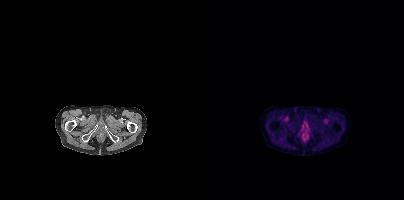
Findings: No PSMA-avid tumor lesions on this slice.
Technique: Paired axial CT (left) and PSMA PET (right), 18F tracer. slice position z = -446 mm.